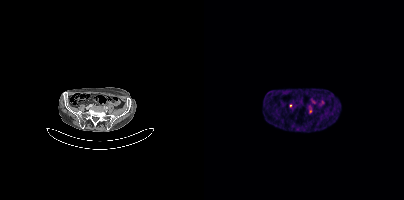
modality: PSMA PET/CT | tracer: [68Ga]Ga-PSMA-11 | view: axial
Coordinates are pixels of the whole 404×200 image, on the PET (right) panel. Small PSMA-avid focus (2 to 4 PET voxels across) near (center x, center y): (310, 111).